modality: PSMA PET/CT | tracer: 68Ga-PSMA | view: axial | PET matrix: 168×168
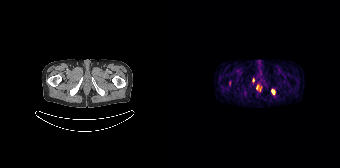
Coordinates are pixels of the whole 340×168 image, on the PET (right) panel. PSMA-avid tumor lesion bounding box (x0,y0,x1,y1): [272,89,274,94]. Small PSMA-avid foci (2 to 4 PET voxels across) near (center x, center y): (229, 82); (253, 79).